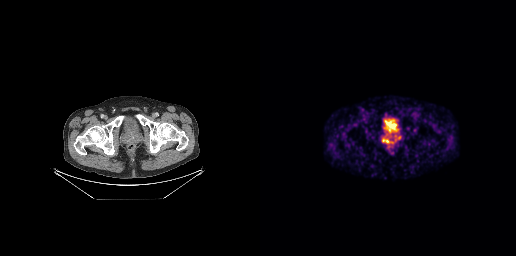
{"image_size":[516,256],"boxes_on":"pet_panel","coord_format":"x0,y0,x1,y1","lesion_bboxes":[[383,139,388,142]],"modality":"PSMA PET/CT","view":"axial","tracer":"[68Ga]Ga-PSMA-11"}